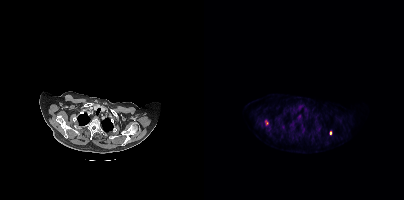
Coordinates are pixels of the whole 404×200 image, on the PET (right) panel. (showing 1 of 2 foci) Small PSMA-avid focus (2 to 4 PET voxels across) near (center x, center y): (330, 132).